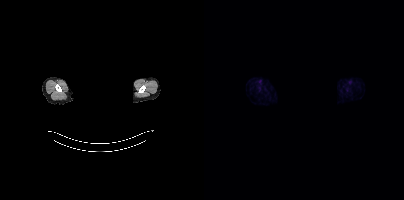
{"modality":"PSMA PET/CT","view":"axial","tracer":"18F","image_size":[404,200],"boxes_on":"pet_panel","coord_format":"x0,y0,x1,y1","psma_avid_lesions":false,"de-identification":"rectangular block over head set to black"}